modality: PSMA PET/CT | tracer: 18F-PSMA | view: axial
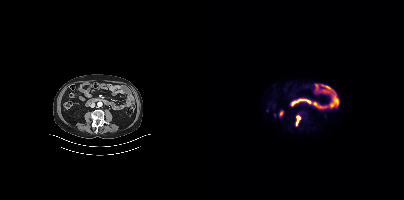
Coordinates are pixels of the whole 404×200 image, on the PET (right) panel. (showing 1 of 2 foci) PSMA-avid tumor lesion bounding box (x0,y0,x1,y1): [296,116,300,125].